- Two-panel axial: CT | PSMA PET, [18F]PSMA-1007 tracer
- slice 95 of 435
- PET matrix 200×200, 4.1 mm in-plane voxel size
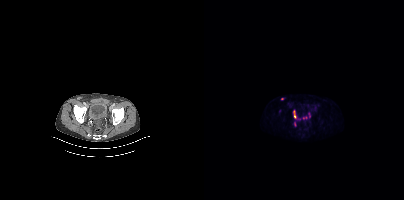
Findings: Coordinates are pixels of the whole 404×200 image, on the PET (right) panel. (showing 2 of 5 foci) PSMA-avid tumor lesion bounding box (x0, y0)-(x1, y1): (293, 110)-(296, 118). Small PSMA-avid focus (2 to 4 PET voxels across) near (center x, center y): (282, 98).